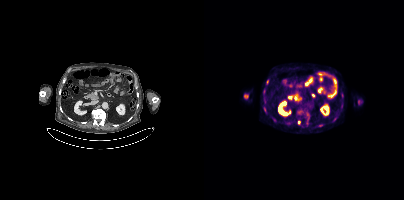
{"modality":"PSMA PET/CT","view":"axial","tracer":"18F","image_size":[404,200],"boxes_on":"pet_panel","coord_format":"x0,y0,x1,y1","partial":true,"lesion_bboxes":[],"small_foci_centers":[[299,122],[320,125],[264,109]]}